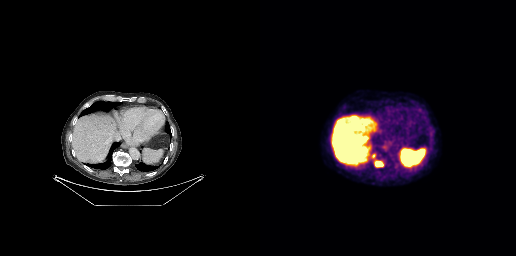
modality: PSMA PET/CT | tracer: 18F-PSMA | view: axial | PET matrix: 256×256
Coordinates are pixels of the whole 516×256 image, on the PET (right) panel. PSMA-avid tumor lesion bounding box (x0,y0,x1,y1): [375,161,383,166].